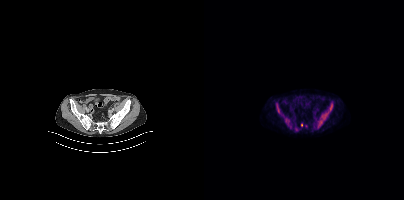
{"image_size":[404,200],"boxes_on":"pet_panel","coord_format":"x0,y0,x1,y1","partial":true,"lesion_bboxes":[[318,104,332,127],[285,118,289,125],[277,108,280,113]],"small_foci_centers":[[290,126],[301,124]],"modality":"PSMA PET/CT","view":"axial","tracer":"18F-PSMA"}